modality: PSMA PET/CT | tracer: 18F-PSMA | view: axial
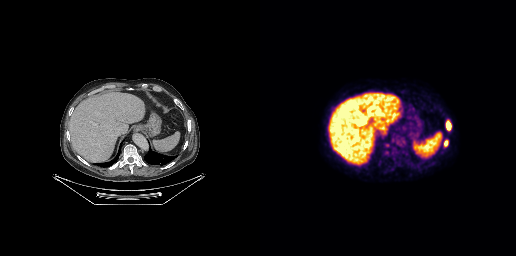
Coordinates are pixels of the whole 516×256 image, on the PET (right) panel. PSMA-avid tumor lesion bounding boxes (x0,y0,x1,y1): [446,120,451,130]; [444,140,448,146].